modality: PSMA PET/CT | tracer: 18F-PSMA | view: axial | PET matrix: 200×200
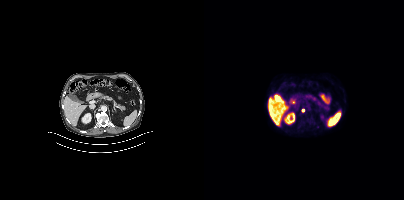
Coordinates are pixels of the whole 404×200 image, on the PET (right) panel. Small PSMA-avid focus (2 to 4 PET voxels across) near (center x, center y): (303, 110).